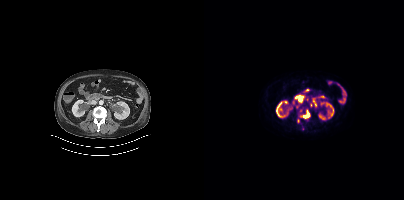
Paired axial CT (left) and PSMA PET (right), [18F]PSMA-1007 tracer. Acquired on Siemens Biograph mCT Flow 20. Slice position z = -1377 mm. PET matrix 200×200, 4.1 mm in-plane voxel size. Coordinates are pixels of the whole 404×200 image, on the PET (right) panel. (showing 1 of 3 foci) PSMA-avid tumor lesion bounding box (x1, y1, x2, y2): x1=301 y1=110 x2=310 y2=118.